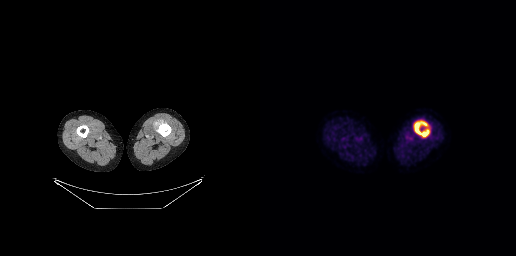
Findings: Coordinates are pixels of the whole 516×256 image, on the PET (right) panel. PSMA-avid tumor lesion bounding box (x0,y0,x1,y1): [414,121,429,136].
Technique: Left: CT. Right: PSMA PET, same axial level, 18F-PSMA tracer. acquired on GE Discovery 690. PET matrix 256×256, 2.7 mm in-plane voxel size.